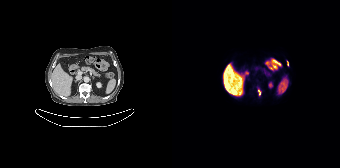
Coordinates are pixels of the whole 340×168 image, on the PET (right) panel. PSMA-avid tumor lesion bounding boxes (x0,y0,x1,y1): [258,89,260,95], [287,61,288,65].